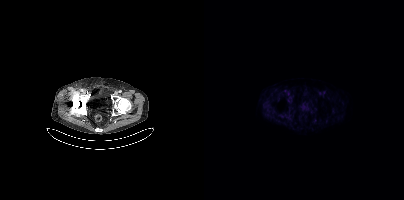
{"modality":"PSMA PET/CT","view":"axial","tracer":"18F","image_size":[404,200],"boxes_on":"pet_panel","coord_format":"x0,y0,x1,y1","psma_avid_lesions":false}